- Two-panel axial: CT | PSMA PET, 18F tracer
- acquired on Siemens Biograph mCT Flow 20
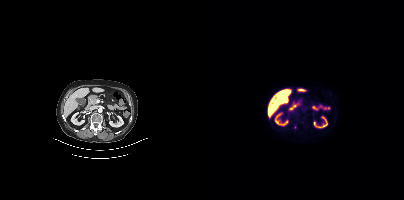
Findings: Only PSMA-avid lesion pieces thinner than 2 PET voxels on this slice (not listed).